Paired axial CT (left) and PSMA PET (right), [18F]PSMA-1007 tracer. Acquired on Siemens Biograph 64-4R TruePoint. Slice 41 of 165. PET matrix 168×168, 4.1 mm in-plane voxel size.
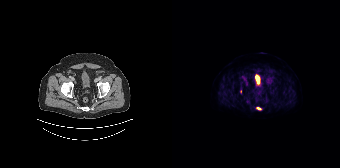
Coordinates are pixels of the whole 340×168 image, on the PET (right) panel. Small PSMA-avid foci (2 to 4 PET voxels across) near (center x, center y): (258, 108) | (240, 91).